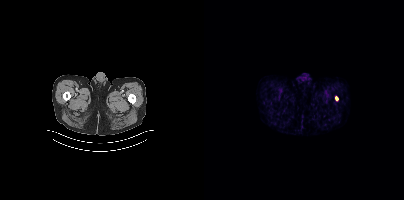
Coordinates are pixels of the whole 404×200 image, on the PET (right) panel. Small PSMA-avid focus (2 to 4 PET voxels across) near (center x, center y): (336, 98).
modality: PSMA PET/CT | tracer: 68Ga | view: axial | PET matrix: 200×200